Left: CT. Right: PSMA PET, same axial level, [18F]PSMA-1007 tracer. PET matrix 200×200, 4.1 mm in-plane voxel size.
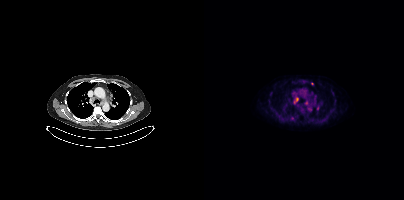
Coordinates are pixels of the whole 404×200 image, on the PET (right) panel. PSMA-avid tumor lesion bounding boxes:
| # | x0 | y0 | x1 | y1 |
|---|---|---|---|---|
| 1 | 294 | 97 | 298 | 103 |
| 2 | 304 | 101 | 308 | 104 |
Small PSMA-avid foci (2 to 4 PET voxels across) near (center x, center y): (318, 107); (292, 118); (312, 83).